modality: PSMA PET/CT | tracer: 18F-PSMA | view: axial | de-identification: region blacked out before release
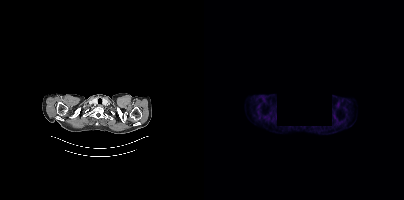
This slice has no annotated PSMA-avid lesion.